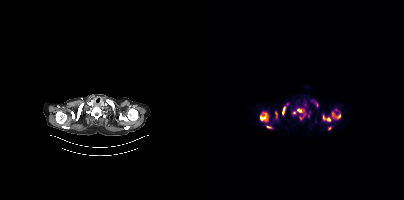
{"modality":"PSMA PET/CT","view":"axial","tracer":"68Ga-PSMA","image_size":[404,200],"boxes_on":"pet_panel","coord_format":"x0,y0,x1,y1","partial":true,"lesion_bboxes":[[332,108,340,119],[260,113,267,120],[297,108,306,116],[323,116,331,121],[266,125,272,128],[275,112,277,117]],"small_foci_centers":[[315,102],[329,127],[284,107],[283,112],[294,112],[308,116]]}